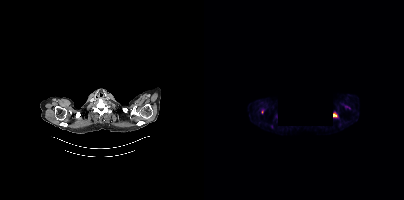
Findings: Coordinates are pixels of the whole 404×200 image, on the PET (right) panel. PSMA-avid tumor lesion bounding boxes (x0, y0)-(x1, y1): (333, 113)-(337, 117) / (261, 109)-(264, 113).
Technique: Left: CT. Right: PSMA PET, same axial level, 18F-PSMA tracer. slice 407 of 466. PET matrix 200×200, 4.1 mm in-plane voxel size.
Note: Privacy masking, with the pixels inside a rectangle set to black.